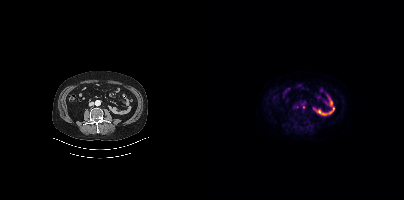
Only PSMA-avid lesion pieces thinner than 2 PET voxels on this slice (not listed).
modality: PSMA PET/CT | tracer: [18F]PSMA-1007 | view: axial | PET matrix: 200×200